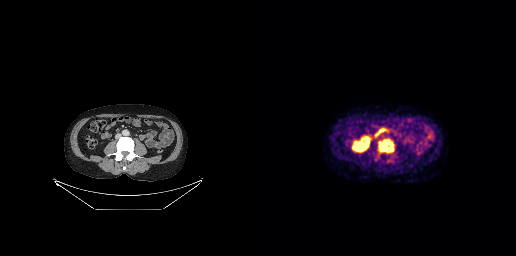
Coordinates are pixels of the whole 516×256 image, on the PET (right) panel. PSMA-avid tumor lesion bounding box (x0,y0,x1,y1): [378,139,394,152].